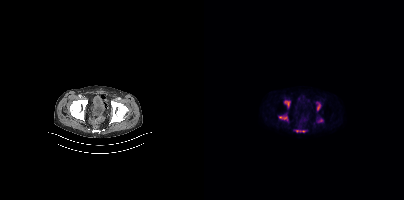
Coordinates are pixels of the whole 404×200 image, on the PET (right) panel. (showing 5 of 7 foci) PSMA-avid tumor lesion bounding boxes (x0, y0)-(x1, y1): (279, 116)-(287, 120); (284, 101)-(289, 107); (317, 104)-(320, 110); (318, 118)-(321, 122). Small PSMA-avid focus (2 to 4 PET voxels across) near (center x, center y): (297, 130).